Technique: Two-panel axial: CT | PSMA PET, [18F]PSMA-1007 tracer. acquired on Siemens Biograph mCT Flow 20. slice 145 of 444. PET matrix 200×200, 4.1 mm in-plane voxel size.
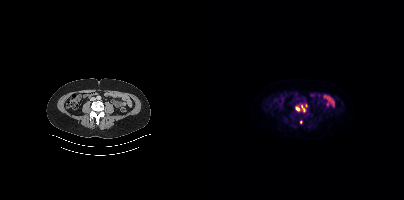
Findings: Coordinates are pixels of the whole 404×200 image, on the PET (right) panel. (showing 2 of 7 foci) Small PSMA-avid foci (2 to 4 PET voxels across) near (center x, center y): (297, 108); (300, 121).